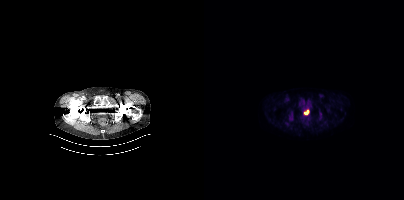
Coordinates are pixels of the whole 404×200 image, on the PET (right) panel. PSMA-avid tumor lesion bounding box (x0,y0,x1,y1): [304,110,309,114].
modality: PSMA PET/CT | tracer: 18F | view: axial